Two-panel axial: CT | PSMA PET, [68Ga]Ga-PSMA-11 tracer.
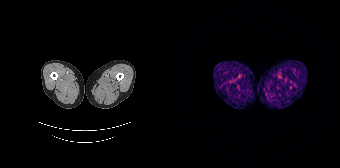
Negative for PSMA-avid disease on this slice.